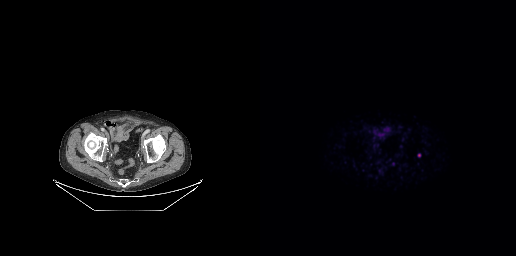
modality: PSMA PET/CT | tracer: 68Ga-PSMA | view: axial
Coordinates are pixels of the whole 516×256 image, on the PET (right) panel. Small PSMA-avid focus (2 to 4 PET voxels across) near (center x, center y): (419, 155).